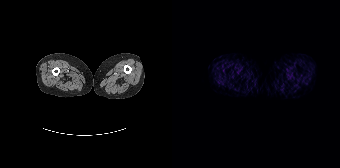
Technique: Two-panel axial: CT | PSMA PET, 68Ga-PSMA tracer. PET matrix 168×168, 4.1 mm in-plane voxel size.
Findings: Negative for PSMA-avid disease on this slice.